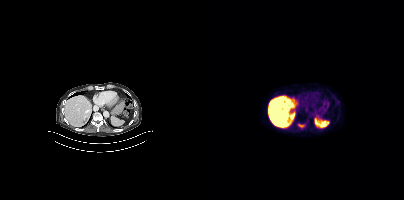
Two-panel axial: CT | PSMA PET, 18F tracer. Slice position z = -628 mm.
Coordinates are pixels of the whole 404×200 image, on the PET (right) panel. PSMA-avid tumor lesion bounding boxes:
| # | x0 | y0 | x1 | y1 |
|---|---|---|---|---|
| 1 | 298 | 124 | 304 | 127 |
Small PSMA-avid focus (2 to 4 PET voxels across) near (center x, center y): (338, 101).